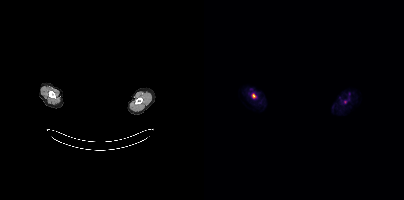
Technique: Left: CT. Right: PSMA PET, same axial level, [18F]PSMA-1007 tracer. slice position z = -322 mm.
Note: A rectangular block over the head has been blanked out for de-identification.
Findings: Coordinates are pixels of the whole 404×200 image, on the PET (right) panel. Small PSMA-avid focus (2 to 4 PET voxels across) near (center x, center y): (253, 95).